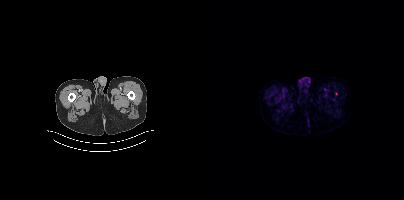
Technique: Two-panel axial: CT | PSMA PET, [18F]PSMA-1007 tracer. PET matrix 200×200, 4.1 mm in-plane voxel size.
Findings: Coordinates are pixels of the whole 404×200 image, on the PET (right) panel. Small PSMA-avid focus (2 to 4 PET voxels across) near (center x, center y): (336, 93).